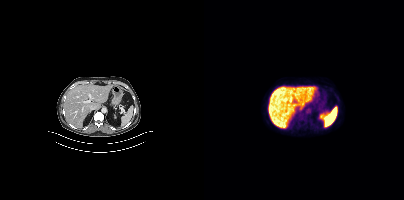
{"modality":"PSMA PET/CT","view":"axial","tracer":"[18F]PSMA-1007","image_size":[404,200],"boxes_on":"pet_panel","coord_format":"x0,y0,x1,y1","psma_avid_lesions":false}